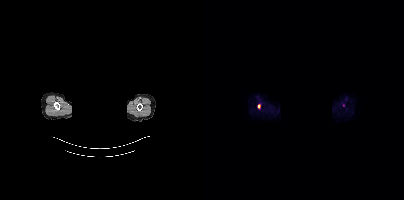
{"modality":"PSMA PET/CT","view":"axial","tracer":"[18F]PSMA-1007","image_size":[404,200],"boxes_on":"pet_panel","coord_format":"x0,y0,x1,y1","lesion_bboxes":[],"small_foci_centers":[[258,106]],"redaction":"face masked with black rectangle"}